modality: PSMA PET/CT | tracer: 18F | view: axial | PET matrix: 200×200
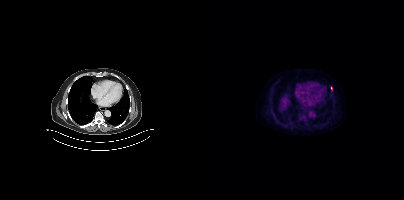
Coordinates are pixels of the whole 404×200 image, on the PET (right) panel. Small PSMA-avid focus (2 to 4 PET voxels across) near (center x, center y): (331, 88).